Two-panel axial: CT | PSMA PET, 68Ga-PSMA tracer.
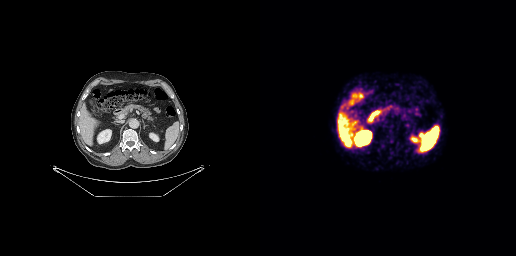
Coordinates are pixels of the whole 516×256 image, on the PET (right) panel. PSMA-avid tumor lesion bounding boxes:
| # | x0 | y0 | x1 | y1 |
|---|---|---|---|---|
| 1 | 419 | 133 | 423 | 136 |